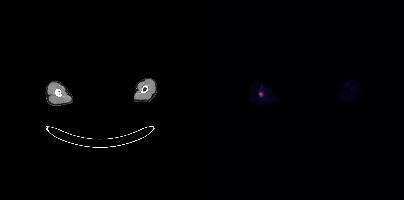
Coordinates are pixels of the whole 404×200 image, on the PET (right) panel. PSMA-avid tumor lesion bounding boxes:
| # | x0 | y0 | x1 | y1 |
|---|---|---|---|---|
| 1 | 259 | 92 | 262 | 96 |
An anonymization step blacked out a rectangle over the head in this scan. Two-panel axial: CT | PSMA PET, [18F]PSMA-1007 tracer. Acquired on Siemens Biograph mCT Flow 20. Slice position z = -866 mm. PET matrix 200×200, 4.1 mm in-plane voxel size.